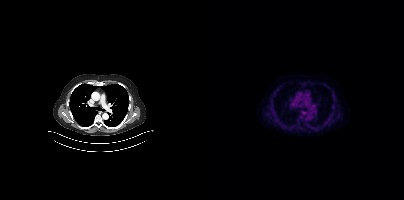
No PSMA-avid tumor lesions on this slice.